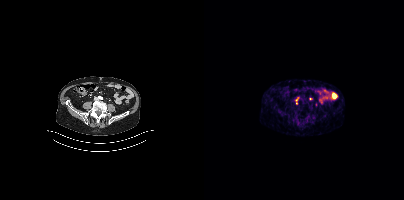
{"modality":"PSMA PET/CT","view":"axial","tracer":"68Ga","image_size":[404,200],"boxes_on":"pet_panel","coord_format":"x0,y0,x1,y1","partial":true,"lesion_bboxes":[[295,97,298,101]],"small_foci_centers":[[310,98]]}